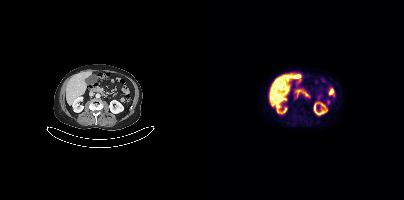
{"modality":"PSMA PET/CT","view":"axial","tracer":"[18F]PSMA-1007","image_size":[404,200],"boxes_on":"pet_panel","coord_format":"x0,y0,x1,y1","psma_avid_lesions":false}